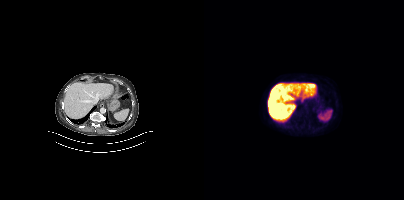
Findings: No PSMA-avid tumor lesions on this slice.
- Paired axial CT (left) and PSMA PET (right), [18F]PSMA-1007 tracer
- PET matrix 200×200, 4.1 mm in-plane voxel size